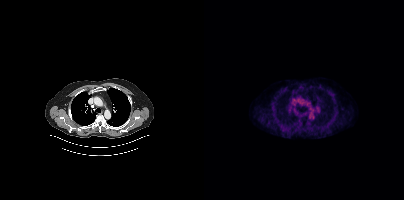
Technique: Two-panel axial: CT | PSMA PET, 18F tracer. PET matrix 200×200, 4.1 mm in-plane voxel size.
Findings: Negative for PSMA-avid disease on this slice.